Two-panel axial: CT | PSMA PET, 18F tracer. Acquired on Siemens Biograph mCT Flow 20. Slice 100 of 403. PET matrix 200×200, 4.1 mm in-plane voxel size.
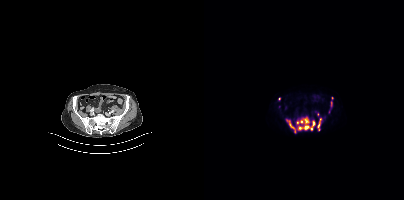
Coordinates are pixels of the whole 404×200 image, on the PET (right) panel. PSMA-avid tumor lesion bounding boxes (partial; 2 more foci not listed):
| # | x0 | y0 | x1 | y1 |
|---|---|---|---|---|
| 1 | 298 | 119 | 314 | 130 |
| 2 | 286 | 119 | 295 | 132 |
| 3 | 318 | 123 | 319 | 130 |
| 4 | 331 | 101 | 332 | 106 |
Small PSMA-avid foci (2 to 4 PET voxels across) near (center x, center y): (297, 123); (320, 119); (332, 98); (279, 98).